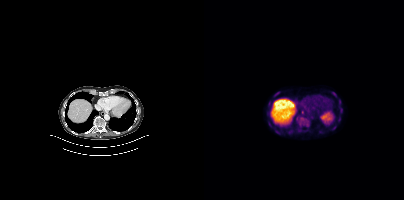
Left: CT. Right: PSMA PET, same axial level, 18F tracer. Acquired on Siemens Biograph mCT Flow 20. Slice position z = -481 mm. PET matrix 200×200, 4.1 mm in-plane voxel size. Coordinates are pixels of the whole 404×200 image, on the PET (right) panel. PSMA-avid tumor lesion bounding boxes (x0,y0,x1,y1): [339,103,342,113], [275,91,279,94], [268,103,270,107]. Small PSMA-avid foci (2 to 4 PET voxels across) near (center x, center y): (334, 93), (302, 112).